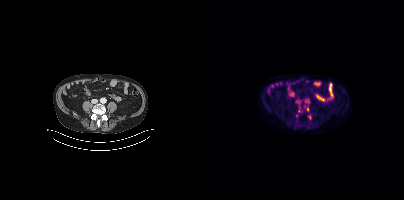
Findings: Coordinates are pixels of the whole 404×200 image, on the PET (right) panel. (showing 1 of 3 foci) Small PSMA-avid focus (2 to 4 PET voxels across) near (center x, center y): (307, 109).
Technique: Two-panel axial: CT | PSMA PET, [18F]PSMA-1007 tracer. slice position z = -636 mm.